modality: PSMA PET/CT | tracer: 18F | view: axial
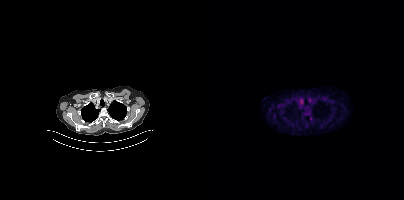
Only PSMA-avid lesion pieces thinner than 2 PET voxels on this slice (not listed).